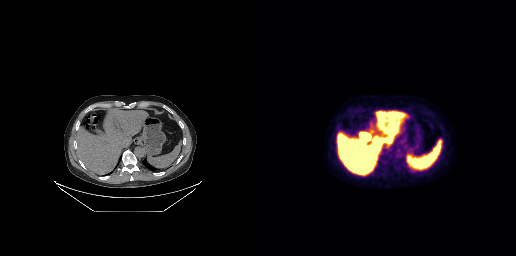
Technique: Two-panel axial: CT | PSMA PET, 18F tracer. PET matrix 256×256, 2.7 mm in-plane voxel size.
Findings: Negative for PSMA-avid disease on this slice.